Left: CT. Right: PSMA PET, same axial level, 68Ga tracer. PET matrix 168×168, 4.1 mm in-plane voxel size.
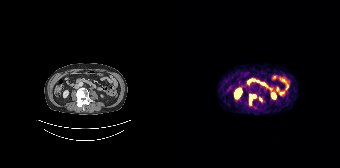
Coordinates are pixels of the whole 340×168 image, on the PET (right) panel. (showing 4 of 5 foci) PSMA-avid tumor lesion bounding box (x0,y0,x1,y1): [234,89,241,97]. Small PSMA-avid foci (2 to 4 PET voxels across) near (center x, center y): (254, 96) (250, 95) (260, 99).